Technique: Left: CT. Right: PSMA PET, same axial level, 18F-PSMA tracer. acquired on Siemens Biograph mCT Flow 20. PET matrix 200×200, 4.1 mm in-plane voxel size.
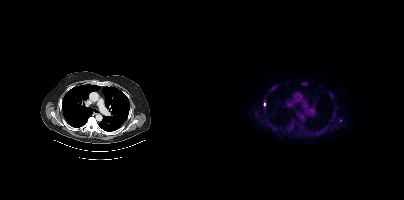
Findings: Coordinates are pixels of the whole 404×200 image, on the PET (right) panel. PSMA-avid tumor lesion bounding boxes (x0, y0)-(x1, y1): (265, 117)-(270, 123) / (263, 102)-(265, 106) / (292, 122)-(293, 126). Small PSMA-avid foci (2 to 4 PET voxels across) near (center x, center y): (288, 128) / (340, 120) / (262, 121).